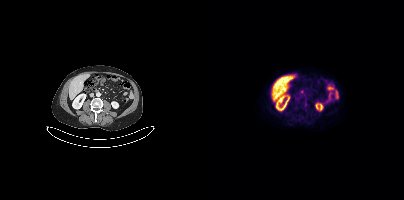
Findings: This slice has no annotated PSMA-avid lesion.
Technique: Paired axial CT (left) and PSMA PET (right), 18F tracer. slice 140 of 381.